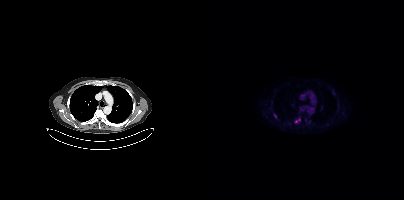
Findings: Coordinates are pixels of the whole 404×200 image, on the PET (right) panel. (showing 2 of 3 foci) Small PSMA-avid foci (2 to 4 PET voxels across) near (center x, center y): (275, 115), (296, 121).
- Paired axial CT (left) and PSMA PET (right), [18F]PSMA-1007 tracer
- acquired on Siemens Biograph mCT Flow 20
- slice 319 of 429
- PET matrix 200×200, 4.1 mm in-plane voxel size